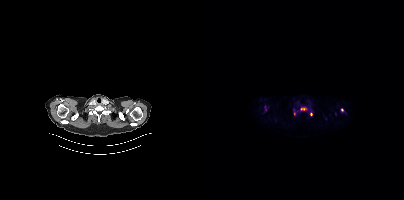
Two-panel axial: CT | PSMA PET, 18F-PSMA tracer. Acquired on Siemens Biograph mCT Flow 20. Slice 334 of 403. Coordinates are pixels of the whole 404×200 image, on the PET (right) panel. (showing 3 of 5 foci) Small PSMA-avid foci (2 to 4 PET voxels across) near (center x, center y): (302, 108) | (311, 114) | (294, 113).